Two-panel axial: CT | PSMA PET, [18F]PSMA-1007 tracer. Slice 323 of 393. PET matrix 200×200, 4.1 mm in-plane voxel size.
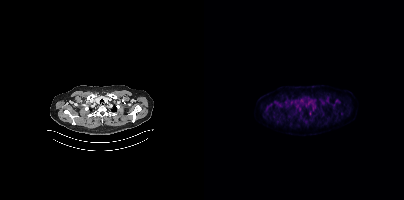
Coordinates are pixels of the whole 404×200 image, on the PET (right) panel. Small PSMA-avid focus (2 to 4 PET voxels across) near (center x, center y): (310, 113).